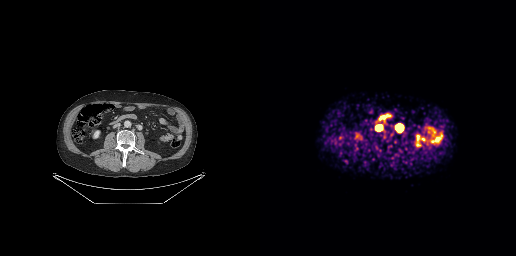
Coordinates are pixels of the whole 516×256 image, on the PET (right) panel. PSMA-avid tumor lesion bounding boxes (x0,y0,x1,y1): [397,124,402,130] [376,125,382,130].